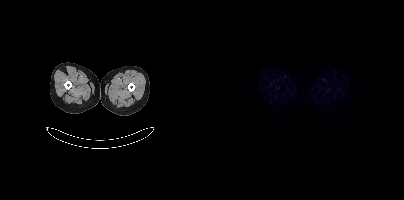
Negative for PSMA-avid disease on this slice. Paired axial CT (left) and PSMA PET (right), 18F tracer. Acquired on Siemens Biograph mCT Flow 20. Slice position z = -926 mm. PET matrix 200×200, 4.1 mm in-plane voxel size.